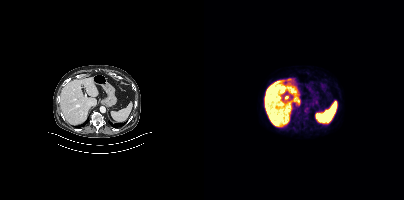
modality: PSMA PET/CT | tracer: 18F | view: axial
Negative for PSMA-avid disease on this slice.